Two-panel axial: CT | PSMA PET, 68Ga tracer.
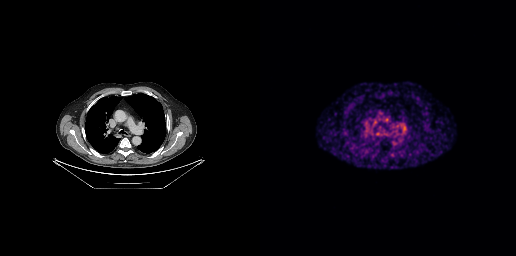
This slice has no annotated PSMA-avid lesion.